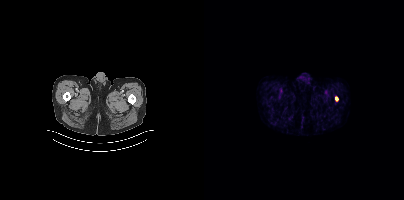
{"modality":"PSMA PET/CT","view":"axial","tracer":"68Ga-PSMA","image_size":[404,200],"boxes_on":"pet_panel","coord_format":"x0,y0,x1,y1","lesion_bboxes":[],"small_foci_centers":[[336,98]]}